Technique: Two-panel axial: CT | PSMA PET, [18F]PSMA-1007 tracer. slice position z = -397 mm. PET matrix 200×200, 4.1 mm in-plane voxel size.
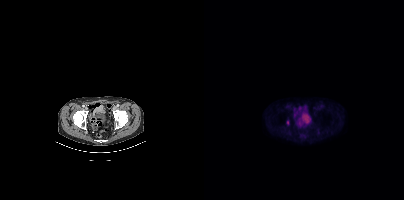
Findings: Coordinates are pixels of the whole 404×200 image, on the PET (right) panel. Small PSMA-avid focus (2 to 4 PET voxels across) near (center x, center y): (287, 122).